- Paired axial CT (left) and PSMA PET (right), 18F tracer
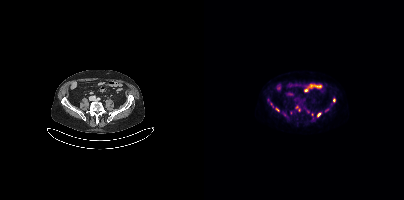
Findings: Coordinates are pixels of the whole 404×200 image, on the PET (right) panel. (showing 6 of 10 foci) Small PSMA-avid foci (2 to 4 PET voxels across) near (center x, center y): (277, 109) / (319, 114) / (297, 107) / (268, 100) / (333, 100) / (290, 112).